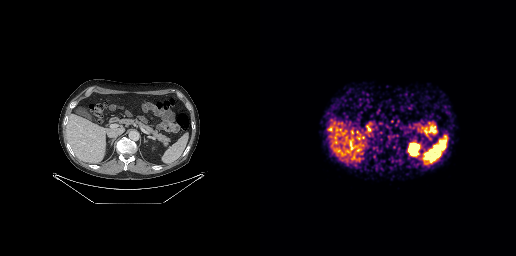
No tumor lesions annotated on this slice. Paired axial CT (left) and PSMA PET (right), 68Ga tracer. Slice position z = -599 mm.